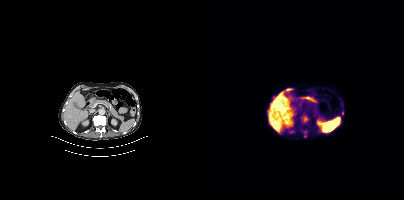
Coordinates are pixels of the whole 404×200 image, on the PET (right) panel. Small PSMA-avid focus (2 to 4 PET voxels across) near (center x, center y): (305, 119).